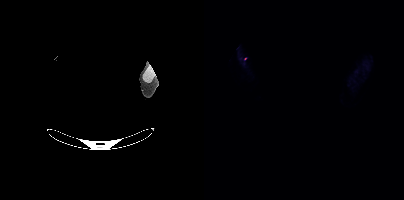
modality: PSMA PET/CT | tracer: 18F | view: axial | PET matrix: 200×200 | redaction: rectangular block over head set to black
Negative for PSMA-avid disease on this slice.